Technique: Left: CT. Right: PSMA PET, same axial level, 68Ga-PSMA tracer. slice 329 of 393.
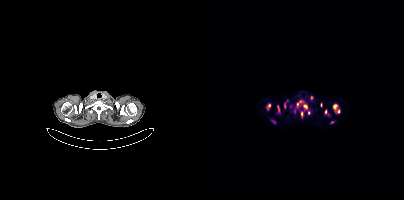
Findings: Coordinates are pixels of the whole 404×200 image, on the PET (right) panel. (showing 12 of 16 foci) PSMA-avid tumor lesion bounding boxes (x0,y0,x1,y1): [333,104,339,113] [303,104,307,108] [301,112,303,118] [267,104,270,109] [277,106,279,111] [284,103,285,107]. Small PSMA-avid foci (2 to 4 PET voxels across) near (center x, center y): (325, 111) (291, 106) (308, 112) (297, 104) (294, 111) (332, 122).